Left: CT. Right: PSMA PET, same axial level, 18F-PSMA tracer. Acquired on Siemens Biograph mCT Flow 20. Slice 104 of 403. PET matrix 200×200, 4.1 mm in-plane voxel size.
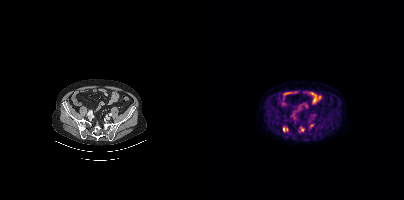
Coordinates are pixels of the whole 404×200 image, on the PET (right) panel. PSMA-avid tumor lesion bounding boxes:
| # | x0 | y0 | x1 | y1 |
|---|---|---|---|---|
| 1 | 283 | 127 | 288 | 131 |
Small PSMA-avid focus (2 to 4 PET voxels across) near (center x, center y): (302, 129).